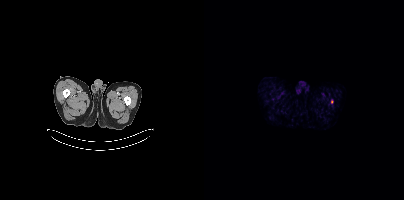
modality: PSMA PET/CT | tracer: 18F-PSMA | view: axial | PET matrix: 200×200
Coordinates are pixels of the whole 404×200 image, on the PET (right) panel. Small PSMA-avid focus (2 to 4 PET voxels across) near (center x, center y): (331, 101).